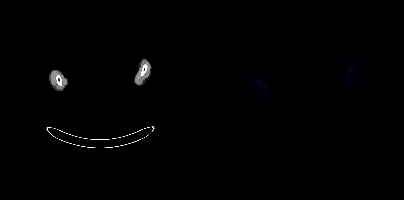
No tumor lesions annotated on this slice.
modality: PSMA PET/CT | tracer: [18F]PSMA-1007 | view: axial | PET matrix: 200×200 | deidentification: head region blanked (face removed)